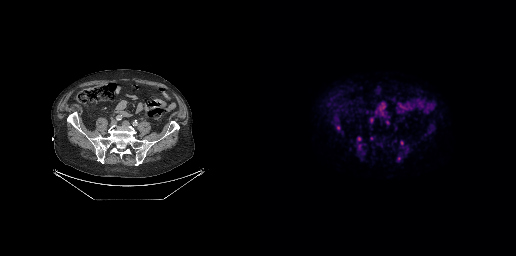
Coordinates are pixels of the whole 516×256 image, on the PET (right) panel. Small PSMA-avid foci (2 to 4 PET voxels across) near (center x, center y): (401, 142); (338, 127); (399, 158); (359, 139).